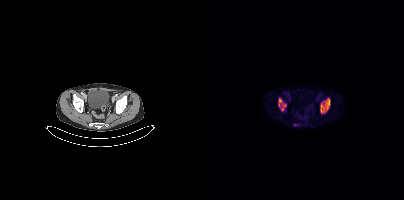
Findings: Coordinates are pixels of the whole 404×200 image, on the PET (right) panel. PSMA-avid tumor lesion bounding boxes (x1, y1, x2, y2): x1=320 y1=98 x2=330 y2=113 | x1=278 y1=98 x2=286 y2=110.
- Left: CT. Right: PSMA PET, same axial level, 18F tracer
- slice position z = -1448 mm
- PET matrix 200×200, 4.1 mm in-plane voxel size